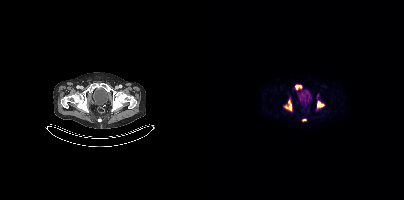
Paired axial CT (left) and PSMA PET (right), [18F]PSMA-1007 tracer. Acquired on Siemens Biograph mCT Flow 20.
Coordinates are pixels of the whole 404×200 image, on the PET (right) panel. PSMA-avid tumor lesion bounding boxes (partial; 1 more focus not listed):
| # | x0 | y0 | x1 | y1 |
|---|---|---|---|---|
| 1 | 284 | 100 | 291 | 110 |
| 2 | 317 | 101 | 323 | 107 |
| 3 | 295 | 85 | 301 | 89 |
Small PSMA-avid focus (2 to 4 PET voxels across) near (center x, center y): (304, 119).